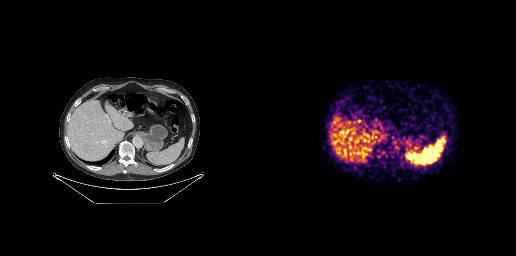
Technique: Left: CT. Right: PSMA PET, same axial level, 68Ga-PSMA tracer. slice 158 of 263.
Findings: Coordinates are pixels of the whole 516×256 image, on the PET (right) panel. PSMA-avid tumor lesion bounding box (x0,y0,x1,y1): [410,152,414,156].